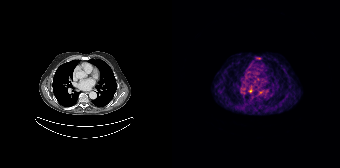
modality: PSMA PET/CT | tracer: 68Ga-PSMA | view: axial | PET matrix: 168×168
Coordinates are pixels of the whole 340×168 image, on the PET (right) panel. Small PSMA-avid focus (2 to 4 PET voxels across) near (center x, center y): (250, 90).